Two-panel axial: CT | PSMA PET, 68Ga-PSMA tracer. A rectangular block over the head has been blanked out for de-identification.
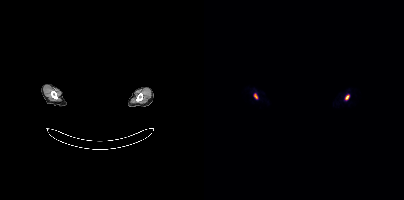
Coordinates are pixels of the whole 404×200 image, on the PET (right) panel. PSMA-avid tumor lesion bounding boxes:
| # | x0 | y0 | x1 | y1 |
|---|---|---|---|---|
| 1 | 345 | 95 | 348 | 99 |
| 2 | 254 | 94 | 257 | 98 |